modality: PSMA PET/CT | tracer: 18F | view: axial
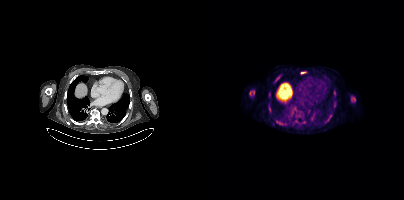
Coordinates are pixels of the whole 404×200 image, on the PET (right) panel. PSMA-avid tumor lesion bounding boxes (x0,y0,x1,y1): [249,90,254,96]; [351,96,355,102]; [276,120,280,124]; [326,116,330,121]; [268,104,270,109]; [301,72,305,73]. Small PSMA-avid foci (2 to 4 PET voxels across) near (center x, center y): (276, 78); (334, 94); (280, 75).